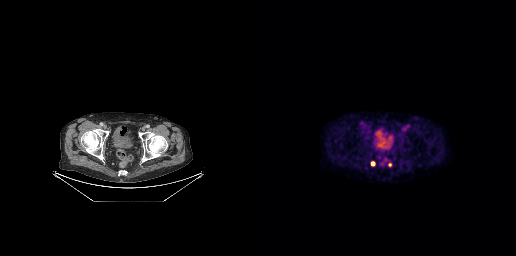
Left: CT. Right: PSMA PET, same axial level, 18F-PSMA tracer. Coordinates are pixels of the whole 516×256 image, on the PET (right) panel. Small PSMA-avid focus (2 to 4 PET voxels across) near (center x, center y): (372, 163).